Paired axial CT (left) and PSMA PET (right), 18F tracer. Slice position z = -813 mm. PET matrix 200×200, 4.1 mm in-plane voxel size. Privacy masking over the head, with the pixels inside a rectangle set to black.
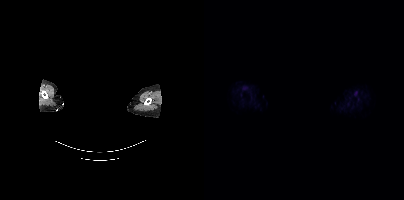
No tumor lesions annotated on this slice.